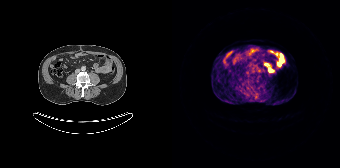
{"modality":"PSMA PET/CT","view":"axial","tracer":"[68Ga]Ga-PSMA-11","image_size":[340,168],"boxes_on":"pet_panel","coord_format":"x0,y0,x1,y1","psma_avid_lesions":false}